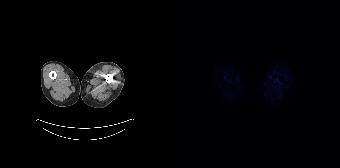
{"modality":"PSMA PET/CT","view":"axial","tracer":"18F","image_size":[340,168],"boxes_on":"pet_panel","coord_format":"x0,y0,x1,y1","psma_avid_lesions":false}